Left: CT. Right: PSMA PET, same axial level, 18F-PSMA tracer. Acquired on Siemens Biograph mCT Flow 20. PET matrix 200×200, 4.1 mm in-plane voxel size.
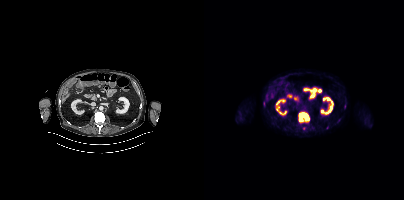
Coordinates are pixels of the whole 404×200 image, on the PET (right) panel. PSMA-avid tumor lesion bounding boxes:
| # | x0 | y0 | x1 | y1 |
|---|---|---|---|---|
| 1 | 299 | 112 | 309 | 121 |
Small PSMA-avid focus (2 to 4 PET voxels across) near (center x, center y): (304, 128).